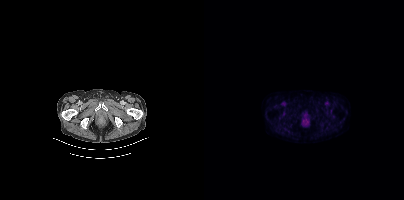
modality: PSMA PET/CT | tracer: 18F | view: axial | PET matrix: 200×200
This slice has no annotated PSMA-avid lesion.